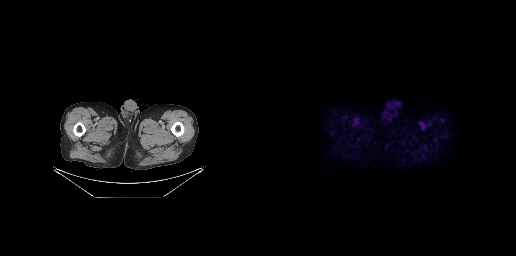
{"modality":"PSMA PET/CT","view":"axial","tracer":"[18F]PSMA-1007","image_size":[516,256],"boxes_on":"pet_panel","coord_format":"x0,y0,x1,y1","psma_avid_lesions":false}